modality: PSMA PET/CT | tracer: 68Ga-PSMA | view: axial | PET matrix: 168×168
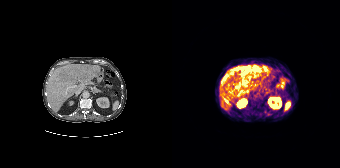
Coordinates are pixels of the whole 340×168 image, on the PET (right) panel. (showing 7 of 8 foci) PSMA-avid tumor lesion bounding boxes (x1, y1, x2, y2): x1=235 y1=65 x2=260 y2=79; x1=230 y1=85 x2=240 y2=96; x1=222 y1=75 x2=229 y2=82; x1=223 y1=98 x2=228 y2=102; x1=246 y1=75 x2=251 y2=79; x1=265 y1=68 x2=268 y2=72. Small PSMA-avid focus (2 to 4 PET voxels across) near (center x, center y): (244, 82).